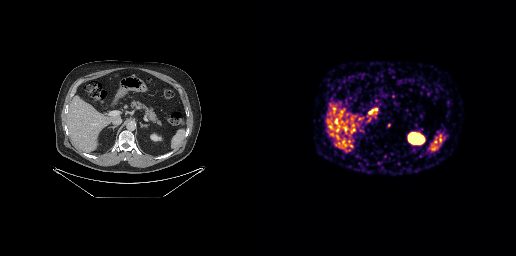
modality: PSMA PET/CT | tracer: 68Ga | view: axial
Coordinates are pixels of the whole 516×256 image, on the PET (right) panel. PSMA-avid tumor lesion bounding box (x1, y1, x2, y2): x1=368 y1=109 x2=373 y2=115.